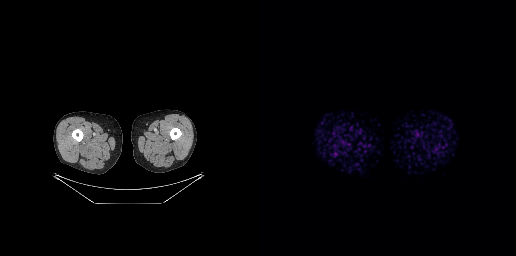
{"image_size":[516,256],"boxes_on":"pet_panel","coord_format":"x0,y0,x1,y1","psma_avid_lesions":false,"modality":"PSMA PET/CT","view":"axial","tracer":"[18F]PSMA-1007"}